Left: CT. Right: PSMA PET, same axial level, [18F]PSMA-1007 tracer. PET matrix 200×200, 4.1 mm in-plane voxel size.
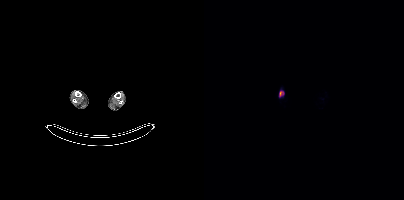
Coordinates are pixels of the whole 404×200 image, on the PET (right) panel. PSMA-avid tumor lesion bounding box (x0,y0,x1,y1): [279,91,283,96].